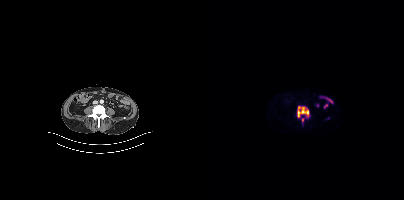
Paired axial CT (left) and PSMA PET (right), [18F]PSMA-1007 tracer. PET matrix 200×200, 4.1 mm in-plane voxel size. Coordinates are pixels of the whole 404×200 image, on the PET (right) panel. PSMA-avid tumor lesion bounding boxes (x0, y0)-(x1, y1): (297, 106)-(309, 117) / (302, 118)-(303, 122).